Technique: Paired axial CT (left) and PSMA PET (right), 18F tracer. PET matrix 200×200, 4.1 mm in-plane voxel size.
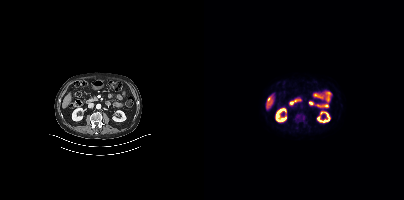
Findings: No PSMA-avid tumor lesions on this slice.